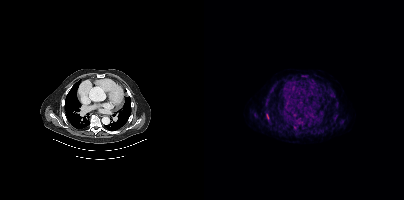
{"modality":"PSMA PET/CT","view":"axial","tracer":"18F-PSMA","image_size":[404,200],"boxes_on":"pet_panel","coord_format":"x0,y0,x1,y1","partial":true,"lesion_bboxes":[[266,114,269,119]],"small_foci_centers":[[294,127]]}